Technique: Two-panel axial: CT | PSMA PET, [18F]PSMA-1007 tracer. acquired on GE Discovery 690. PET matrix 256×256, 2.7 mm in-plane voxel size.
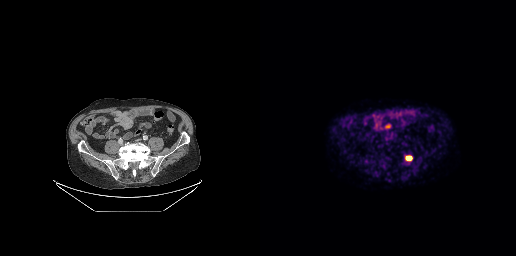
Findings: Coordinates are pixels of the whole 516×256 image, on the PET (right) panel. PSMA-avid tumor lesion bounding box (x1, y1, x2, y2): x1=406 y1=156 x2=411 y2=160.